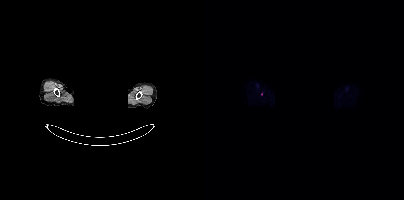
Face de-identified by blanking a block of the head. Paired axial CT (left) and PSMA PET (right), [18F]PSMA-1007 tracer. Acquired on Siemens Biograph mCT Flow 20. Slice position z = -260 mm. PET matrix 200×200, 4.1 mm in-plane voxel size. No tumor lesions annotated on this slice.